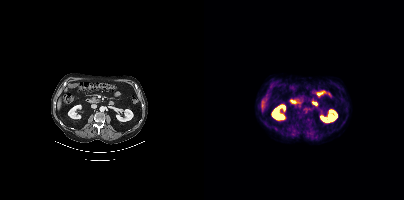
This slice has no annotated PSMA-avid lesion. Left: CT. Right: PSMA PET, same axial level, [18F]PSMA-1007 tracer. Slice position z = -635 mm.